modality: PSMA PET/CT | tracer: [18F]PSMA-1007 | view: axial
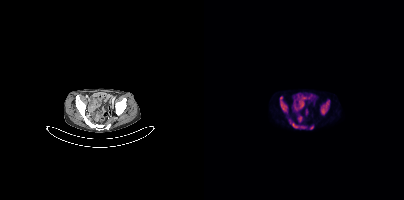
Coordinates are pixels of the whole 404×200 image, on the PET (right) panel. PSMA-avid tumor lesion bounding boxes (x0, y0)-(x1, y1): (321, 100)-(329, 114) / (280, 97)-(287, 111) / (289, 120)-(306, 128). Small PSMA-avid focus (2 to 4 PET voxels across) near (center x, center y): (311, 127).